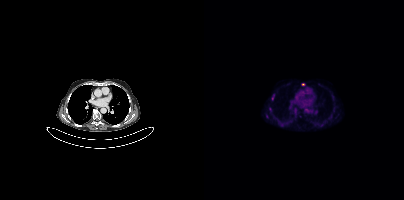
Coordinates are pixels of the whole 404×200 image, on the PET (right) panel. Small PSMA-avid focus (2 to 4 PET voxels across) near (center x, center y): (303, 84). Two-panel axial: CT | PSMA PET, [18F]PSMA-1007 tracer.